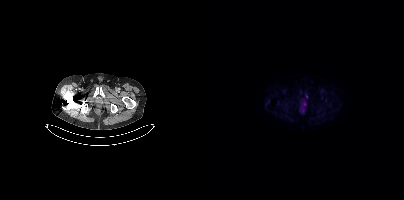
Paired axial CT (left) and PSMA PET (right), 18F tracer. Acquired on Siemens Biograph mCT Flow 20. Slice 62 of 421. Coordinates are pixels of the whole 404×200 image, on the PET (right) panel. Small PSMA-avid focus (2 to 4 PET voxels across) near (center x, center y): (304, 104).